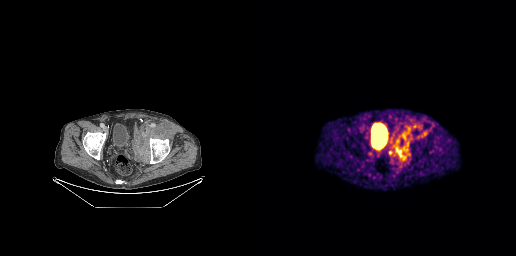
Coordinates are pixels of the whole 516×256 image, on the PET (right) panel. PSMA-avid tumor lesion bounding boxes (x0, y0)-(x1, y1): (393, 142)-(406, 157) | (401, 135)-(409, 143) | (417, 125)-(421, 129). Small PSMA-avid focus (2 to 4 PET voxels across) near (center x, center y): (423, 132).